modality: PSMA PET/CT | tracer: 18F-PSMA | view: axial
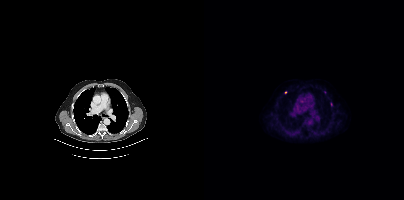
Coordinates are pixels of the whole 404×200 image, on the PET (right) panel. Small PSMA-avid focus (2 to 4 PET voxels across) near (center x, center y): (285, 92).